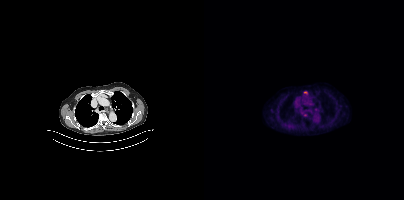
Coordinates are pixels of the whole 404×200 image, on the PET (right) panel. Small PSMA-avid focus (2 to 4 PET voxels across) near (center x, center y): (305, 92). Paired axial CT (left) and PSMA PET (right), [18F]PSMA-1007 tracer. Acquired on Siemens Biograph mCT Flow 20. PET matrix 200×200, 4.1 mm in-plane voxel size.